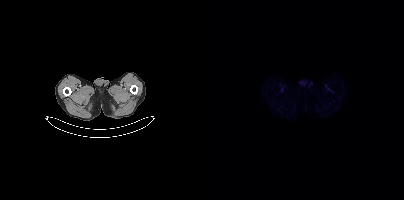
modality: PSMA PET/CT | tracer: 18F-PSMA | view: axial | PET matrix: 200×200
No PSMA-avid tumor lesions on this slice.